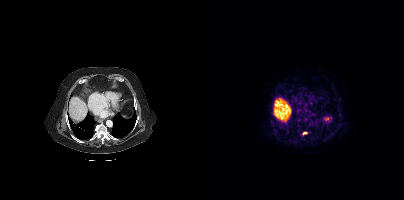
Technique: Paired axial CT (left) and PSMA PET (right), 68Ga tracer. acquired on Siemens Biograph mCT Flow 20. slice 261 of 444. PET matrix 200×200, 4.1 mm in-plane voxel size.
Findings: Coordinates are pixels of the whole 404×200 image, on the PET (right) panel. PSMA-avid tumor lesion bounding box (x0, y0)-(x1, y1): (303, 132)-(307, 134).